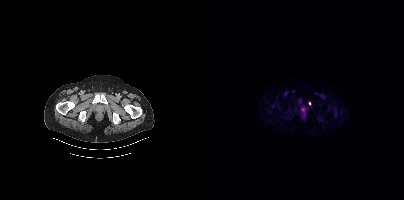
Coordinates are pixels of the whole 404×200 image, on the PET (right) panel. PSMA-avid tumor lesion bounding boxes (x0, y0)-(x1, y1): (301, 107)-(306, 112) | (333, 112)-(338, 116) | (317, 115)-(321, 120) | (271, 104)-(275, 107). Small PSMA-avid foci (2 to 4 PET voxels across) near (center x, center y): (299, 101) | (309, 103).